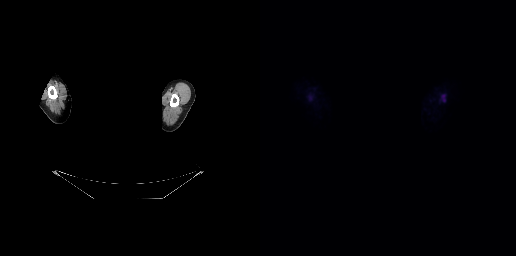
- Paired axial CT (left) and PSMA PET (right), [18F]PSMA-1007 tracer
- an anonymization step blacked out a rectangle over the head in this scan
Findings: This slice has no annotated PSMA-avid lesion.